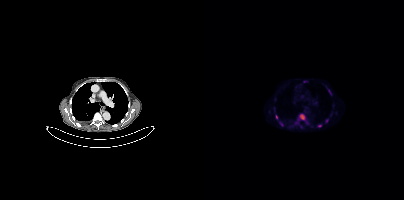
- Two-panel axial: CT | PSMA PET, 18F-PSMA tracer
- acquired on Siemens Biograph mCT Flow 20
- slice position z = -608 mm
- PET matrix 200×200, 4.1 mm in-plane voxel size
Findings: Coordinates are pixels of the whole 404×200 image, on the PET (right) panel. PSMA-avid tumor lesion bounding box (x0, y0)-(x1, y1): (299, 114)-(305, 119). Small PSMA-avid foci (2 to 4 PET voxels across) near (center x, center y): (319, 126); (276, 116); (326, 121); (329, 91); (281, 124).